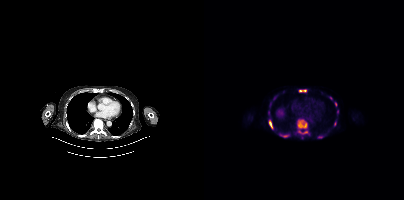
modality: PSMA PET/CT | tracer: 18F | view: axial | PET matrix: 200×200
Coordinates are pixels of the whole 404×200 image, on the PET (right) panel. (showing 10 of 11 foci) PSMA-avid tumor lesion bounding boxes (x0,y0,x1,y1): [297,120,307,134] [279,133,288,137] [269,121,273,129] [318,135,322,138] [299,90,306,91] [334,121,336,126] [334,102,337,106]. Small PSMA-avid foci (2 to 4 PET voxels across) near (center x, center y): (330, 97) (337, 111) (268, 112).